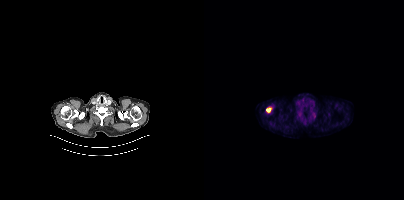
Coordinates are pixels of the whole 404×200 image, on the PET (right) panel. PSMA-avid tumor lesion bounding boxes:
| # | x0 | y0 | x1 | y1 |
|---|---|---|---|---|
| 1 | 266 | 108 | 271 | 112 |
Two-panel axial: CT | PSMA PET, 18F tracer. PET matrix 200×200, 4.1 mm in-plane voxel size.